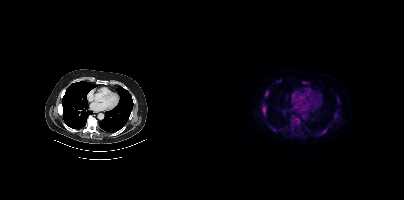
Technique: Left: CT. Right: PSMA PET, same axial level, 18F tracer. acquired on Siemens Biograph mCT Flow 20. slice 300 of 462.
Findings: Coordinates are pixels of the whole 404×200 image, on the PET (right) panel. PSMA-avid tumor lesion bounding boxes (x1, y1, x2, y2): x1=265 y1=91 x2=268 y2=96; x1=262 y1=105 x2=265 y2=111.